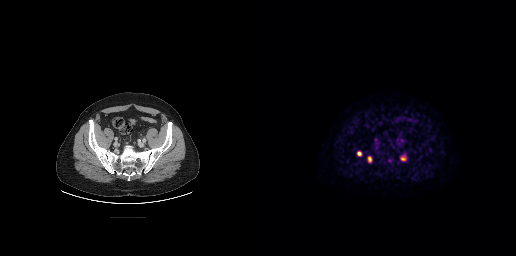
{"modality":"PSMA PET/CT","view":"axial","tracer":"[18F]PSMA-1007","image_size":[516,256],"boxes_on":"pet_panel","coord_format":"x0,y0,x1,y1","lesion_bboxes":[[400,155,406,160],[367,156,372,162],[357,151,361,155]]}